modality: PSMA PET/CT | tracer: 18F | view: axial | PET matrix: 200×200
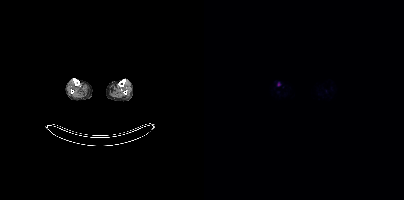
Only PSMA-avid lesion pieces thinner than 2 PET voxels on this slice (not listed).